Technique: Paired axial CT (left) and PSMA PET (right), [18F]PSMA-1007 tracer.
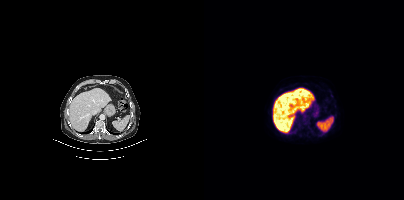
Findings: Negative for PSMA-avid disease on this slice.